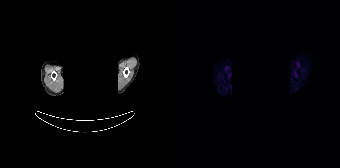
- the head region is masked for de-identification
- Left: CT. Right: PSMA PET, same axial level, [68Ga]Ga-PSMA-11 tracer
- acquired on Siemens Biograph 64-4R TruePoint
- PET matrix 168×168, 4.1 mm in-plane voxel size
Findings: No PSMA-avid tumor lesions on this slice.